modality: PSMA PET/CT | tracer: 18F-PSMA | view: axial
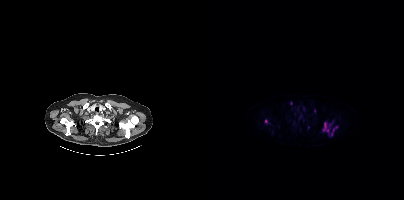
Coordinates are pixels of the whole 404×200 image, on the PET (right) panel. (showing 5 of 6 foci) PSMA-avid tumor lesion bounding boxes (x1, y1, x2, y2): x1=323 y1=122 x2=329 y2=132 | x1=331 y1=126 x2=337 y2=135. Small PSMA-avid foci (2 to 4 PET voxels across) near (center x, center y): (314, 110) | (266, 121) | (330, 124).